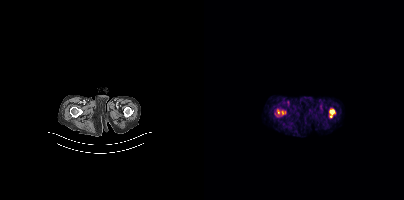
Coordinates are pixels of the whole 404×200 image, on the PET (right) panel. PSMA-avid tumor lesion bounding box (x0, y0)-(x1, y1): (275, 109)-(285, 116).